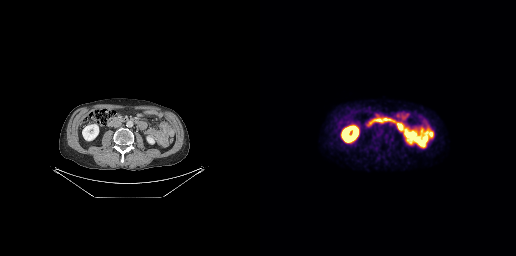
Paired axial CT (left) and PSMA PET (right), 18F-PSMA tracer. Acquired on GE Discovery 690. Slice 141 of 299. Negative for PSMA-avid disease on this slice.